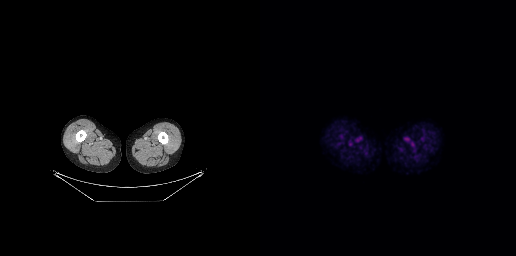
This slice has no annotated PSMA-avid lesion.